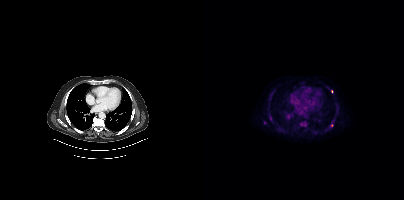
Coordinates are pixels of the whole 404×200 image, on the PET (right) panel. (showing 3 of 5 foci) PSMA-avid tumor lesion bounding box (x0,y0,x1,y1): [270,116,271,120]. Small PSMA-avid foci (2 to 4 PET voxels across) near (center x, center y): (333, 120); (331, 125).